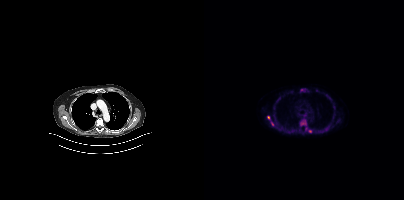
Paired axial CT (left) and PSMA PET (right), 18F-PSMA tracer. Acquired on Siemens Biograph mCT Flow 20. Slice 290 of 401.
Coordinates are pixels of the whole 404×200 image, on the PET (right) panel. PSMA-avid tumor lesion bounding boxes:
| # | x0 | y0 | x1 | y1 |
|---|---|---|---|---|
| 1 | 300 | 119 | 306 | 125 |
| 2 | 325 | 125 | 329 | 130 |
Small PSMA-avid foci (2 to 4 PET voxels across) near (center x, center y): (268, 117); (272, 123); (310, 131); (306, 128).